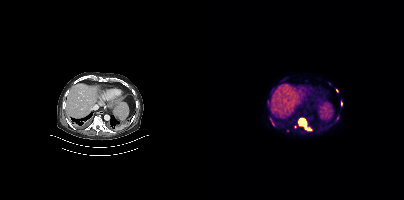
Findings: Coordinates are pixels of the whole 404×200 image, on the PET (right) panel. PSMA-avid tumor lesion bounding box (x0, y0)-(x1, y1): (297, 117)-(312, 131). Small PSMA-avid foci (2 to 4 PET voxels across) near (center x, center y): (341, 103) / (295, 127) / (337, 90) / (272, 123).
- Left: CT. Right: PSMA PET, same axial level, [18F]PSMA-1007 tracer